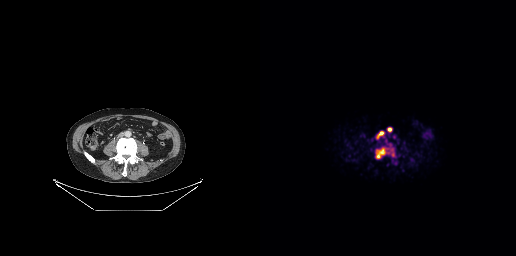
Coordinates are pixels of the whole 516×256 image, on the PET (right) panel. PSMA-avid tumor lesion bounding boxes (x0,y0,x1,y1): [376,148,385,158] [376,132,382,138]. Small PSMA-avid focus (2 to 4 PET voxels across) near (center x, center y): (389, 129).
modality: PSMA PET/CT | tracer: 68Ga-PSMA | view: axial